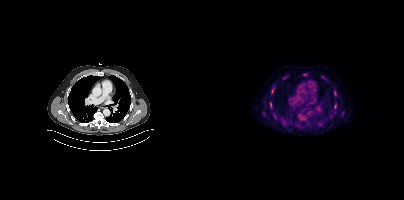
{"image_size":[404,200],"boxes_on":"pet_panel","coord_format":"x0,y0,x1,y1","partial":true,"lesion_bboxes":[[270,102,271,106]],"small_foci_centers":[[335,92],[284,78],[335,106],[272,91]],"modality":"PSMA PET/CT","view":"axial","tracer":"[18F]PSMA-1007"}